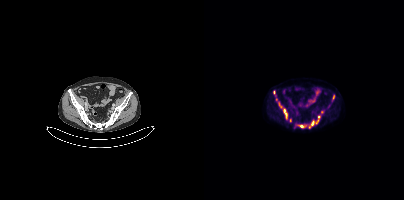
Coordinates are pixels of the whole 404×200 image, on the PET (right) panel. (showing 7 of 8 foci) PSMA-avid tumor lesion bounding boxes (x0,y0,x1,y1): [279,102,287,118] [309,120,314,128] [298,125,306,127] [316,116,320,123] [332,95,334,99]. Small PSMA-avid foci (2 to 4 PET voxels across) near (center x, center y): (274, 92) (276, 99).